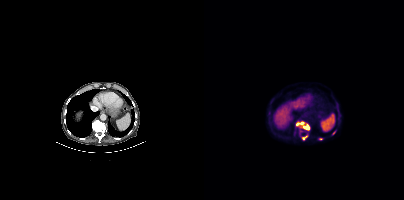
Coordinates are pixels of the whole 404×200 image, on the PET (right) panel. PSMA-avid tumor lesion bounding box (x0,y0,x1,y1): [296,122,309,130]. Small PSMA-avid foci (2 to 4 PET voxels across) near (center x, center y): (320, 138), (303, 138), (333, 133).
modality: PSMA PET/CT | tracer: 18F | view: axial